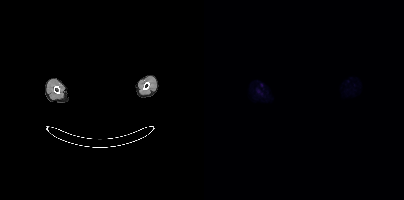
Left: CT. Right: PSMA PET, same axial level, 18F tracer. Slice 377 of 403. Any black rectangle over the head is a privacy mask, not anatomy. No tumor lesions annotated on this slice.